modality: PSMA PET/CT | tracer: 18F | view: axial
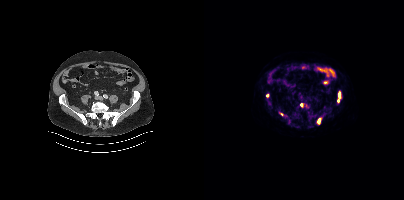
Coordinates are pixels of the whole 404×200 image, on the PET (right) panel. PSMA-avid tumor lesion bounding boxes (x1, y1, x2, y2): x1=337 y1=91 x2=340 y2=102 | x1=317 y1=118 x2=321 y2=123. Small PSMA-avid foci (2 to 4 PET voxels across) near (center x, center y): (281, 114) | (267, 95) | (301, 105).